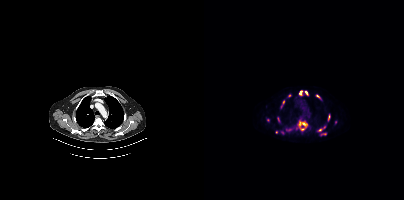
{"image_size":[404,200],"boxes_on":"pet_panel","coord_format":"x0,y0,x1,y1","partial":true,"lesion_bboxes":[[299,121,307,126],[328,115,329,120]],"small_foci_centers":[[300,92],[306,92],[317,96],[320,130],[324,133],[283,101]],"modality":"PSMA PET/CT","view":"axial","tracer":"18F"}